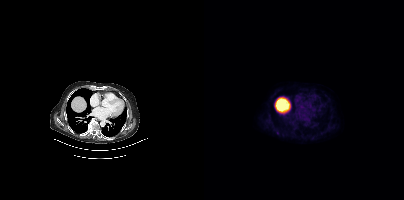
Left: CT. Right: PSMA PET, same axial level, 18F tracer. Coordinates are pixels of the whole 404×200 image, on the PET (right) panel. Small PSMA-avid focus (2 to 4 PET voxels across) near (center x, center y): (277, 132).